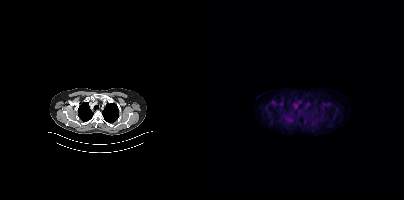
- Left: CT. Right: PSMA PET, same axial level, 18F-PSMA tracer
- acquired on Siemens Biograph mCT Flow 20
- slice 322 of 409
- PET matrix 200×200, 4.1 mm in-plane voxel size
Findings: No tumor lesions annotated on this slice.